Two-panel axial: CT | PSMA PET, 18F tracer. PET matrix 200×200, 4.1 mm in-plane voxel size.
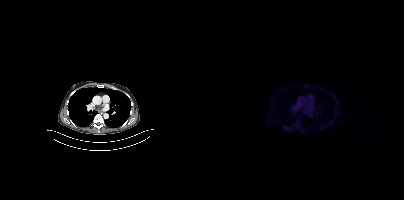
This slice has no annotated PSMA-avid lesion.